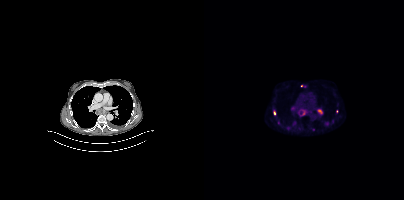
Findings: Coordinates are pixels of the whole 404×200 image, on the PET (right) panel. (showing 9 of 11 foci) PSMA-avid tumor lesion bounding boxes (x1, y1, x2, y2): x1=298 y1=109 x2=307 y2=116; x1=317 y1=109 x2=322 y2=114. Small PSMA-avid foci (2 to 4 PET voxels across) near (center x, center y): (327, 123); (278, 122); (274, 112); (288, 127); (302, 85); (313, 129); (336, 111).
- Paired axial CT (left) and PSMA PET (right), [18F]PSMA-1007 tracer
- slice 271 of 405
- PET matrix 200×200, 4.1 mm in-plane voxel size